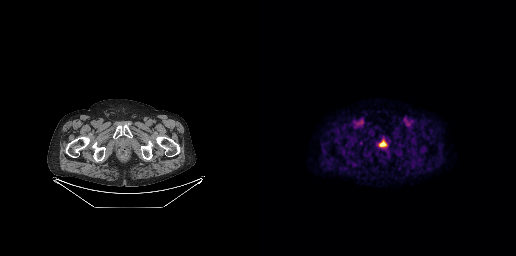
{"image_size":[516,256],"boxes_on":"pet_panel","coord_format":"x0,y0,x1,y1","lesion_bboxes":[[379,141,386,146]],"modality":"PSMA PET/CT","view":"axial","tracer":"[18F]PSMA-1007"}